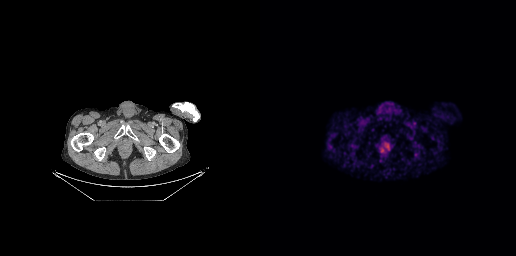
modality: PSMA PET/CT | tracer: 68Ga | view: axial | PET matrix: 256×256
No tumor lesions annotated on this slice.